modality: PSMA PET/CT | tracer: 18F-PSMA | view: axial | PET matrix: 256×256
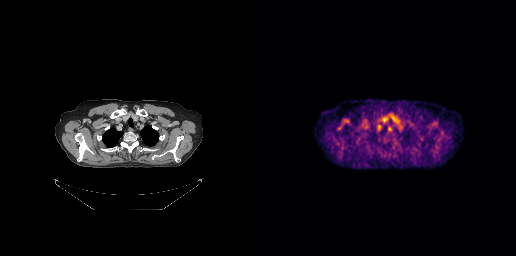
Negative for PSMA-avid disease on this slice.